modality: PSMA PET/CT | tracer: [18F]PSMA-1007 | view: axial | PET matrix: 200×200
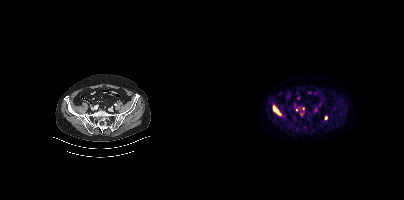
Coordinates are pixels of the whole 404×200 image, on the PET (right) panel. (showing 3 of 6 foci) Small PSMA-avid foci (2 to 4 PET voxels across) near (center x, center y): (274, 107); (325, 118); (303, 108).